Technique: Paired axial CT (left) and PSMA PET (right), 18F tracer. acquired on Siemens Biograph mCT Flow 20.
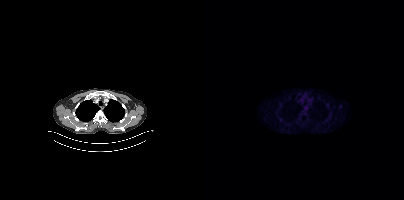
Findings: Negative for PSMA-avid disease on this slice.